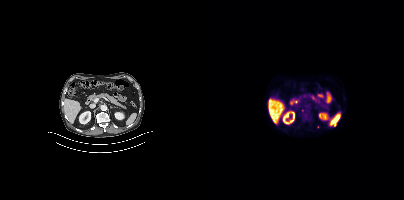
Two-panel axial: CT | PSMA PET, 18F-PSMA tracer. Acquired on Siemens Biograph mCT Flow 20. Slice position z = -1118 mm. PET matrix 200×200, 4.1 mm in-plane voxel size. Only PSMA-avid lesion pieces thinner than 2 PET voxels on this slice (not listed).